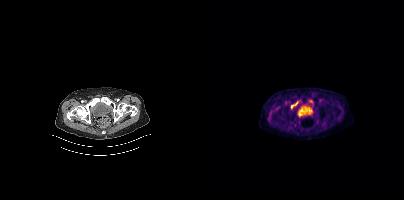
{"modality":"PSMA PET/CT","view":"axial","tracer":"18F","image_size":[404,200],"boxes_on":"pet_panel","coord_format":"x0,y0,x1,y1","lesion_bboxes":[],"small_foci_centers":[[296,103],[291,106]]}